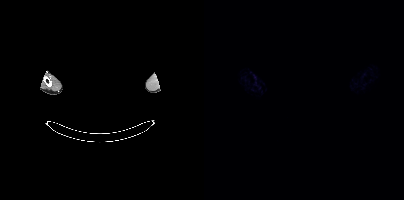
This slice has no annotated PSMA-avid lesion. Paired axial CT (left) and PSMA PET (right), 18F tracer. PET matrix 200×200, 4.1 mm in-plane voxel size. The head region is masked for de-identification.